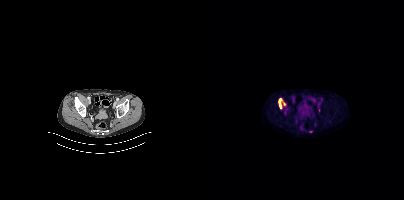
Coordinates are pixels of the whole 404×200 image, on the PET (right) panel. (showing 2 of 3 foci) PSMA-avid tumor lesion bounding box (x0, y0)-(x1, y1): (279, 98)-(285, 108). Small PSMA-avid focus (2 to 4 PET voxels across) near (center x, center y): (310, 131).